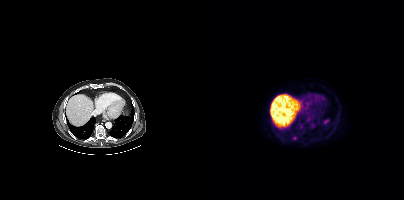
Coordinates are pixels of the whole 404×200 image, on the PET (right) panel. Small PSMA-avid focus (2 to 4 PET voxels across) near (center x, center y): (294, 138). Left: CT. Right: PSMA PET, same axial level, 18F tracer. PET matrix 200×200, 4.1 mm in-plane voxel size.